Two-panel axial: CT | PSMA PET, [18F]PSMA-1007 tracer. PET matrix 200×200, 4.1 mm in-plane voxel size.
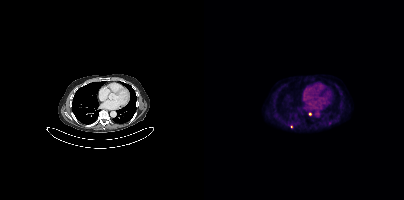
Coordinates are pixels of the whole 404×200 image, on the PET (right) panel. Small PSMA-avid focus (2 to 4 PET voxels across) near (center x, center y): (291, 126).